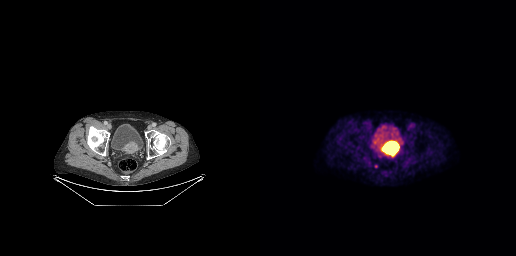
Two-panel axial: CT | PSMA PET, [18F]PSMA-1007 tracer. Slice 57 of 263. PET matrix 256×256, 2.7 mm in-plane voxel size.
Coordinates are pixels of the whole 516×256 image, on the PET (right) panel. PSMA-avid tumor lesion bounding boxes:
| # | x0 | y0 | x1 | y1 |
|---|---|---|---|---|
| 1 | 383 | 143 | 397 | 153 |
Small PSMA-avid focus (2 to 4 PET voxels across) near (center x, center y): (375, 166).